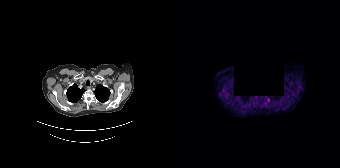
- Left: CT. Right: PSMA PET, same axial level, 68Ga tracer
- an anonymization step blacked out a rectangle in this scan
Findings: Coordinates are pixels of the whole 340×168 image, on the PET (right) panel. Small PSMA-avid focus (2 to 4 PET voxels across) near (center x, center y): (268, 99).